modality: PSMA PET/CT | tracer: 18F | view: axial
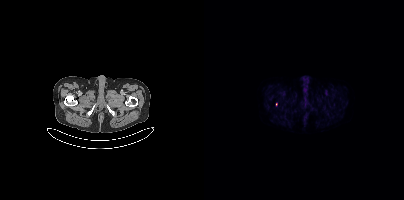
Only PSMA-avid lesion pieces thinner than 2 PET voxels on this slice (not listed).